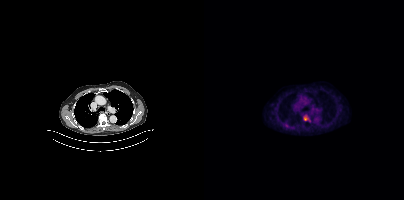
Findings: Coordinates are pixels of the whole 404×200 image, on the PET (right) panel. PSMA-avid tumor lesion bounding box (x0, y0)-(x1, y1): (303, 115)-(309, 120).
Technique: Left: CT. Right: PSMA PET, same axial level, 18F tracer. slice position z = -467 mm. PET matrix 200×200, 4.1 mm in-plane voxel size.